Left: CT. Right: PSMA PET, same axial level, [68Ga]Ga-PSMA-11 tracer. Slice position z = -1208 mm. PET matrix 168×168, 4.1 mm in-plane voxel size.
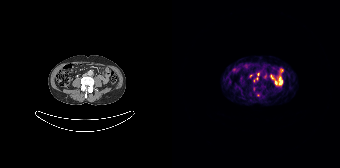
Coordinates are pixels of the whole 340×168 image, on the PET (right) panel. PSMA-avid tumor lesion bounding boxes (partial; 1 more focus not listed):
| # | x0 | y0 | x1 | y1 |
|---|---|---|---|---|
| 1 | 253 | 77 | 257 | 82 |
Small PSMA-avid foci (2 to 4 PET voxels across) near (center x, center y): (258, 74); (257, 94).